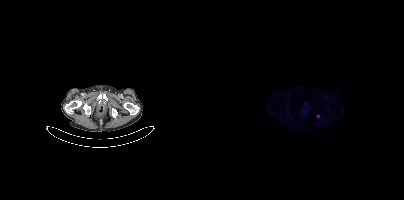
Coordinates are pixels of the whole 404×200 image, on the PET (right) panel. Small PSMA-avid focus (2 to 4 PET voxels across) near (center x, center y): (318, 116).